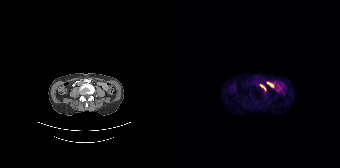
Two-panel axial: CT | PSMA PET, 68Ga tracer. Slice position z = -1182 mm. PET matrix 168×168, 4.1 mm in-plane voxel size.
Coordinates are pixels of the whole 340×168 image, on the PET (right) panel. PSMA-avid tumor lesion bounding boxes:
| # | x0 | y0 | x1 | y1 |
|---|---|---|---|---|
| 1 | 260 | 85 | 266 | 91 |